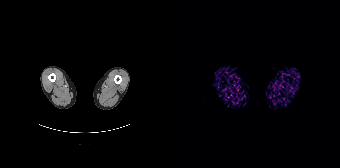
{"modality":"PSMA PET/CT","view":"axial","tracer":"[68Ga]Ga-PSMA-11","image_size":[340,168],"boxes_on":"pet_panel","coord_format":"x0,y0,x1,y1","psma_avid_lesions":false}